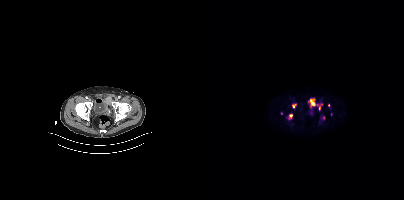
Coordinates are pixels of the whole 404×200 image, on the PET (right) panel. PSMA-avid tumor lesion bounding boxes (x0,y0,x1,y1): [310,99,314,105] [289,114,292,119]. Small PSMA-avid foci (2 to 4 PET voxels across) near (center x, center y): (294, 105) (319, 107).